- Left: CT. Right: PSMA PET, same axial level, [18F]PSMA-1007 tracer
- slice 183 of 421
- PET matrix 200×200, 4.1 mm in-plane voxel size
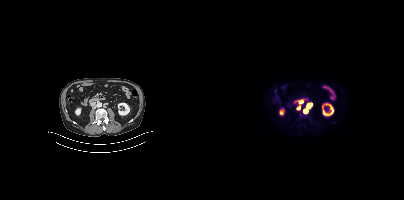
Findings: Coordinates are pixels of the whole 404×200 image, on the PET (right) panel. PSMA-avid tumor lesion bounding box (x0, y0)-(x1, y1): (304, 103)-(311, 112). Small PSMA-avid foci (2 to 4 PET voxels across) near (center x, center y): (300, 102) / (298, 107).